Technique: Paired axial CT (left) and PSMA PET (right), 18F tracer. slice position z = -758 mm. PET matrix 200×200, 4.1 mm in-plane voxel size.
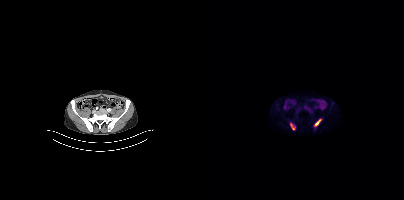
Findings: Coordinates are pixels of the whole 404×200 image, on the PET (right) panel. PSMA-avid tumor lesion bounding boxes (x0,y0,x1,y1): [290,123,295,130]; [314,119,320,126].